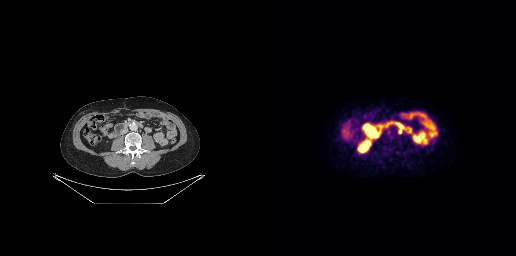
Coordinates are pixels of the whole 516×256 image, on the PET (right) panel. PSMA-avid tumor lesion bounding box (x1, y1, x2, y2): x1=398 y1=127 x2=403 y2=133.